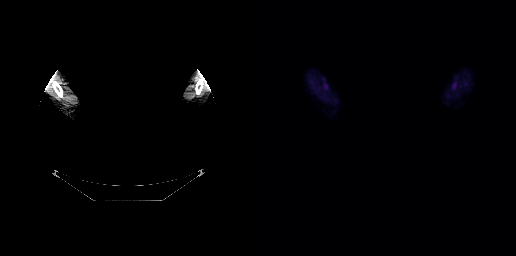
Privacy masking over the head, with the pixels inside a rectangle set to black. Paired axial CT (left) and PSMA PET (right), [18F]PSMA-1007 tracer. PET matrix 256×256, 2.7 mm in-plane voxel size. No tumor lesions annotated on this slice.